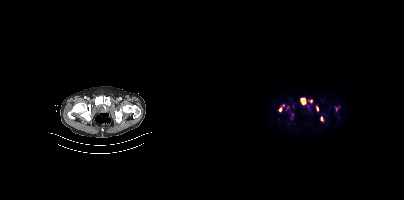
{"modality":"PSMA PET/CT","view":"axial","tracer":"18F-PSMA","image_size":[404,200],"boxes_on":"pet_panel","coord_format":"x0,y0,x1,y1","partial":true,"lesion_bboxes":[[300,98,305,104],[279,104,284,111]],"small_foci_centers":[[336,108],[317,108],[321,118],[311,101]]}